modality: PSMA PET/CT | tracer: [18F]PSMA-1007 | view: axial
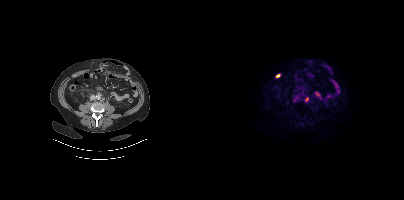
Coordinates are pixels of the whole 404×200 image, on the PET (right) panel. Small PSMA-avid foci (2 to 4 PET voxels across) near (center x, center y): (299, 100) (306, 100).